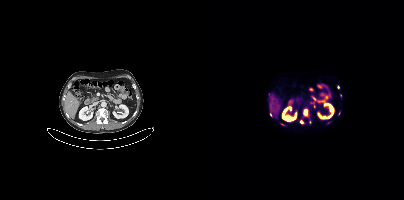
Findings: Coordinates are pixels of the whole 404×200 image, on the PET (right) panel. (showing 7 of 8 foci) PSMA-avid tumor lesion bounding box (x0, y0)-(x1, y1): (304, 109)-(307, 115). Small PSMA-avid foci (2 to 4 PET voxels across) near (center x, center y): (271, 114); (310, 121); (301, 122); (329, 122); (282, 124); (338, 87).
Technique: Paired axial CT (left) and PSMA PET (right), [18F]PSMA-1007 tracer. PET matrix 200×200, 4.1 mm in-plane voxel size.